Head region blanked for anonymization (face removed).
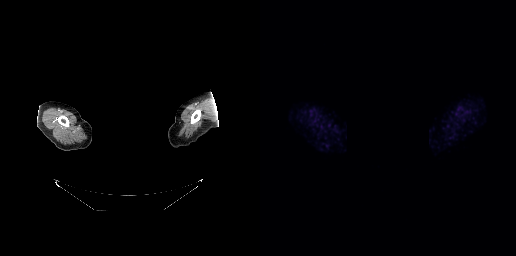
No tumor lesions annotated on this slice.